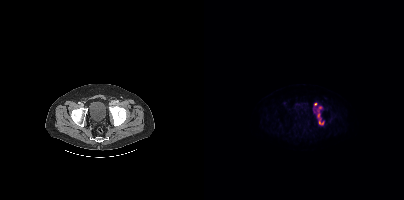
Coordinates are pixels of the whole 404×200 image, on the PET (right) panel. PSMA-avid tumor lesion bounding box (x0, y0)-(x1, y1): (317, 106)-(323, 124). Small PSMA-avid focus (2 to 4 PET voxels across) near (center x, center y): (315, 104). Two-panel axial: CT | PSMA PET, [18F]PSMA-1007 tracer. Acquired on Siemens Biograph mCT Flow 20.